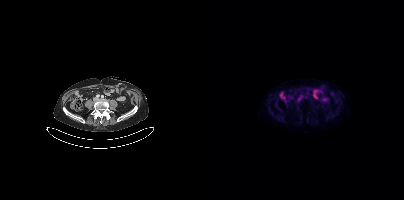
Findings: No PSMA-avid tumor lesions on this slice.
Technique: Left: CT. Right: PSMA PET, same axial level, [18F]PSMA-1007 tracer. acquired on Siemens Biograph mCT Flow 20. slice 132 of 401.